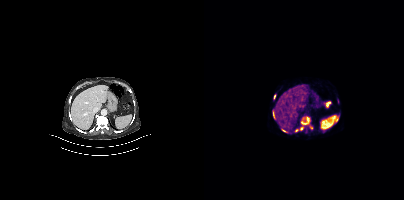
{"modality":"PSMA PET/CT","view":"axial","tracer":"[68Ga]Ga-PSMA-11","image_size":[404,200],"boxes_on":"pet_panel","coord_format":"x0,y0,x1,y1","partial":true,"lesion_bboxes":[[301,117,309,125],[294,127,303,132],[281,128,286,132],[272,110,275,114],[274,94,275,98]],"small_foci_centers":[[311,127]]}